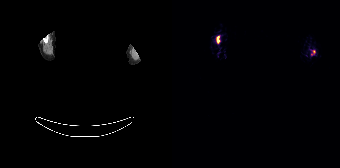
{"modality":"PSMA PET/CT","view":"axial","tracer":"18F","image_size":[340,168],"boxes_on":"pet_panel","coord_format":"x0,y0,x1,y1","partial":true,"lesion_bboxes":[[217,36,219,42]],"small_foci_centers":[[314,51]],"de-identification":"head region blacked out before release"}